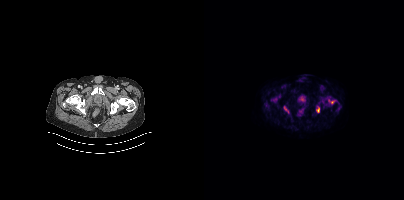
Coordinates are pixels of the whole 404×200 image, on the PET (right) panel. Small PSMA-avid foci (2 to 4 PET voxels across) near (center x, center y): (332, 102) / (318, 109). Paired axial CT (left) and PSMA PET (right), 18F tracer. Slice 72 of 429.